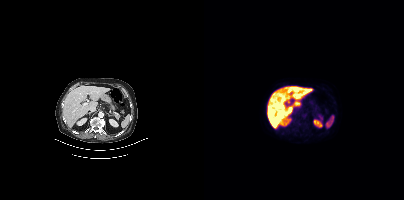
- Two-panel axial: CT | PSMA PET, 18F-PSMA tracer
- PET matrix 200×200, 4.1 mm in-plane voxel size
Findings: No PSMA-avid tumor lesions on this slice.